- Left: CT. Right: PSMA PET, same axial level, 18F-PSMA tracer
- slice position z = 126 mm
- PET matrix 200×200, 4.1 mm in-plane voxel size
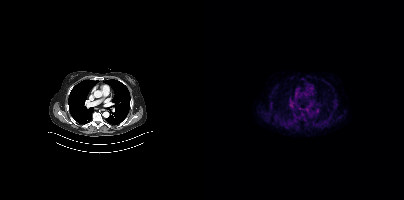
Findings: This slice has no annotated PSMA-avid lesion.